- Paired axial CT (left) and PSMA PET (right), 18F-PSMA tracer
- slice 45 of 299
- PET matrix 256×256, 2.7 mm in-plane voxel size
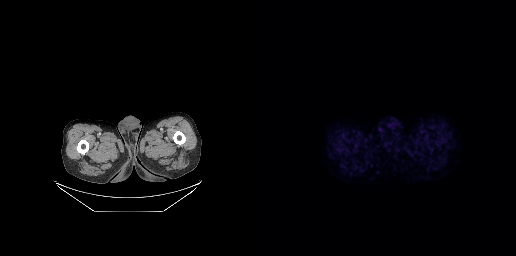
Findings: No tumor lesions annotated on this slice.